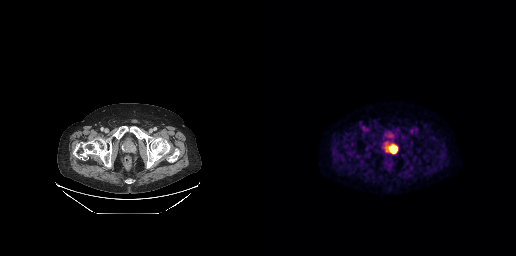
Findings: Coordinates are pixels of the whole 516×256 image, on the PET (right) panel. PSMA-avid tumor lesion bounding box (x1, y1, x2, y2): x1=388 y1=144 x2=397 y2=153.
- Paired axial CT (left) and PSMA PET (right), 18F tracer
- acquired on GE Discovery 690
- PET matrix 256×256, 2.7 mm in-plane voxel size